- Left: CT. Right: PSMA PET, same axial level, 68Ga tracer
- PET matrix 200×200, 4.1 mm in-plane voxel size
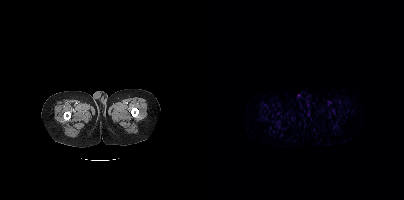
Findings: No tumor lesions annotated on this slice.